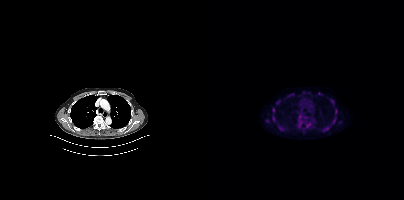
Coordinates are pixels of the whole 404×200 image, on the PET (right) panel. PSMA-avid tumor lesion bounding boxes:
| # | x0 | y0 | x1 | y1 |
|---|---|---|---|---|
| 1 | 333 | 118 | 336 | 122 |
| 2 | 335 | 109 | 337 | 113 |
| 3 | 273 | 116 | 274 | 121 |
Small PSMA-avid foci (2 to 4 PET voxels across) near (center x, center y): (327, 127); (273, 109); (278, 102); (267, 120); (301, 120); (332, 102).
Paired axial CT (left) and PSMA PET (right), [18F]PSMA-1007 tracer. Acquired on Siemens Biograph mCT Flow 20. Slice 292 of 401. PET matrix 200×200, 4.1 mm in-plane voxel size.